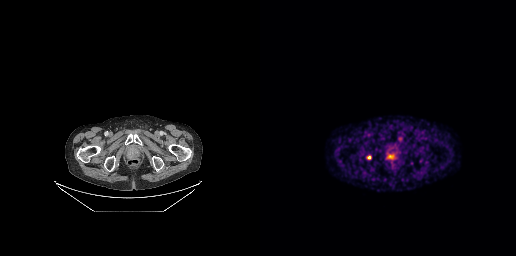
{"image_size":[516,256],"boxes_on":"pet_panel","coord_format":"x0,y0,x1,y1","lesion_bboxes":[[386,153,395,159]],"small_foci_centers":[[368,157],[399,138]],"modality":"PSMA PET/CT","view":"axial","tracer":"68Ga-PSMA"}